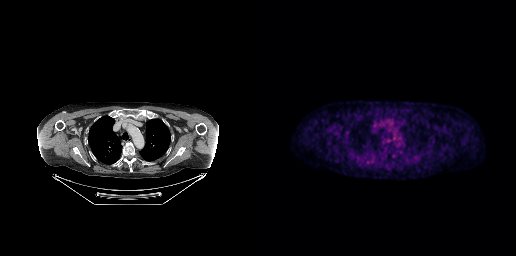
{"modality":"PSMA PET/CT","view":"axial","tracer":"18F-PSMA","image_size":[516,256],"boxes_on":"pet_panel","coord_format":"x0,y0,x1,y1","psma_avid_lesions":false}